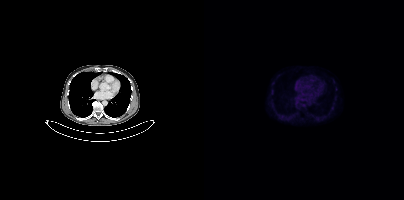
{"image_size":[404,200],"boxes_on":"pet_panel","coord_format":"x0,y0,x1,y1","psma_avid_lesions":false,"modality":"PSMA PET/CT","view":"axial","tracer":"[18F]PSMA-1007"}